Two-panel axial: CT | PSMA PET, 18F tracer. Slice position z = -447 mm.
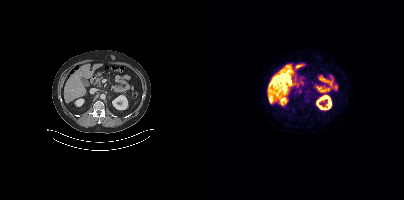
No PSMA-avid tumor lesions on this slice.